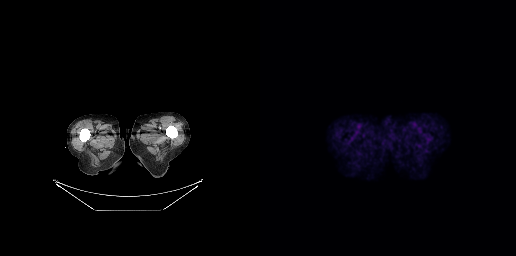
{"image_size":[516,256],"boxes_on":"pet_panel","coord_format":"x0,y0,x1,y1","psma_avid_lesions":false,"modality":"PSMA PET/CT","view":"axial","tracer":"[18F]PSMA-1007"}